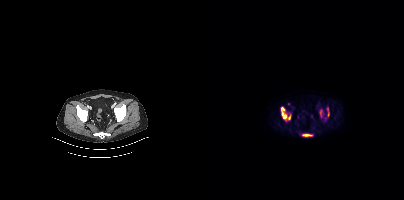
Left: CT. Right: PSMA PET, same axial level, 18F-PSMA tracer. PET matrix 200×200, 4.1 mm in-plane voxel size. Coordinates are pixels of the whole 404×200 image, on the PET (right) panel. PSMA-avid tumor lesion bounding boxes (x0,y0,x1,y1): [281,107,290,119], [302,134,312,136], [327,108,329,116], [320,110,322,116].